Technique: Left: CT. Right: PSMA PET, same axial level, 18F-PSMA tracer. acquired on Siemens Biograph mCT Flow 20.
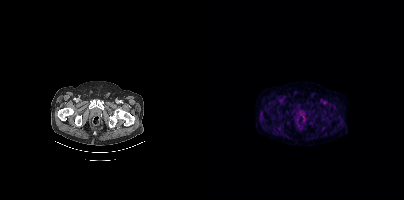
Findings: This slice has no annotated PSMA-avid lesion.